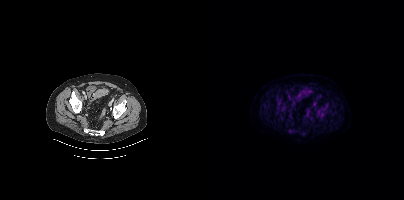
This slice has no annotated PSMA-avid lesion. Paired axial CT (left) and PSMA PET (right), 18F-PSMA tracer. Acquired on Siemens Biograph mCT Flow 20. Slice position z = -804 mm.